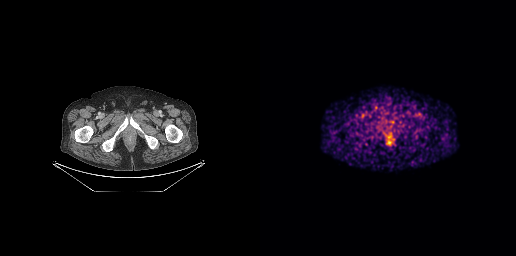
No tumor lesions annotated on this slice.
modality: PSMA PET/CT | tracer: 68Ga-PSMA | view: axial | PET matrix: 256×256